Paired axial CT (left) and PSMA PET (right), 18F-PSMA tracer. Slice 353 of 435.
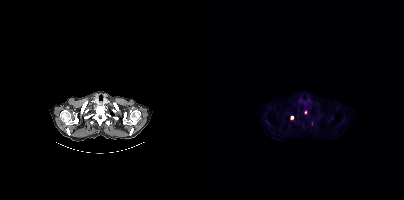
Coordinates are pixels of the whole 404×200 image, on the PET (right) panel. Small PSMA-avid foci (2 to 4 PET voxels across) near (center x, center y): (292, 117); (305, 112).